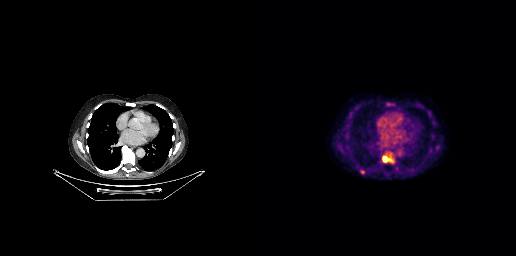
Coordinates are pixels of the whole 516×256 image, on the PET (right) panel. PSMA-avid tumor lesion bounding box (x0,y0,x1,y1): [382,156,391,162]. Small PSMA-avid foci (2 to 4 PET voxels across) near (center x, center y): (362, 171), (347, 136).